modality: PSMA PET/CT | tracer: [18F]PSMA-1007 | view: axial | PET matrix: 200×200
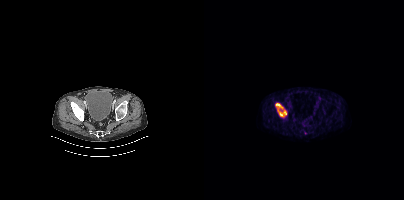
Coordinates are pixels of the whole 404×200 image, on the PET (right) panel. (showing 1 of 2 foci) PSMA-avid tumor lesion bounding box (x1, y1, x2, y2): x1=275 y1=103 x2=286 y2=116.